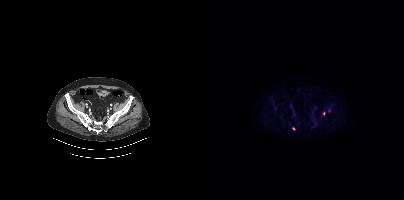
{"modality":"PSMA PET/CT","view":"axial","tracer":"18F-PSMA","image_size":[404,200],"boxes_on":"pet_panel","coord_format":"x0,y0,x1,y1","partial":true,"lesion_bboxes":[],"small_foci_centers":[[293,128],[323,113]]}